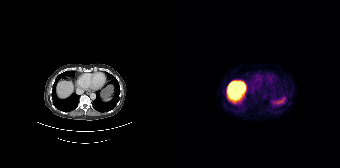
{"image_size":[340,168],"boxes_on":"pet_panel","coord_format":"x0,y0,x1,y1","psma_avid_lesions":false,"modality":"PSMA PET/CT","view":"axial","tracer":"18F"}